Technique: Left: CT. Right: PSMA PET, same axial level, [18F]PSMA-1007 tracer. acquired on GE Discovery 690. slice position z = -605 mm.
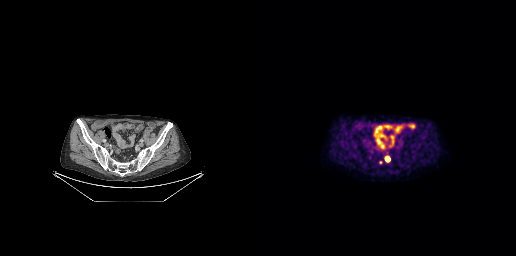
Findings: Coordinates are pixels of the whole 516×256 image, on the PET (right) panel. PSMA-avid tumor lesion bounding box (x0,y0,x1,y1): [385,156,389,161].